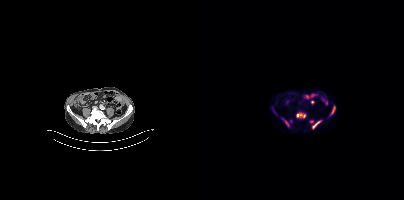
Coordinates are pixels of the whole 404×200 image, on the PET (right) panel. (showing 6 of 7 foci) PSMA-avid tumor lesion bounding boxes (x0, y0)-(x1, y1): (296, 112)-(305, 118); (312, 119)-(322, 129); (329, 106)-(335, 116); (285, 121)-(288, 126). Small PSMA-avid foci (2 to 4 PET voxels across) near (center x, center y): (311, 121); (283, 119).